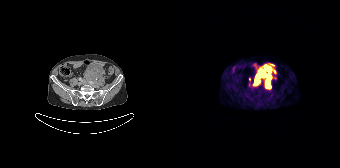
Findings: Coordinates are pixels of the whole 340×168 image, on the PET (right) panel. PSMA-avid tumor lesion bounding boxes (x1, y1, x2, y2): x1=255 y1=65 x2=271 y2=84; x1=266 y1=81 x2=270 y2=87. Small PSMA-avid foci (2 to 4 PET voxels across) near (center x, center y): (249, 79); (274, 71); (261, 68).
Technique: Left: CT. Right: PSMA PET, same axial level, 68Ga tracer. PET matrix 168×168, 4.1 mm in-plane voxel size.